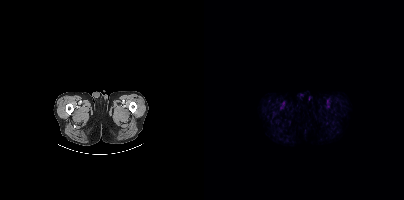
Left: CT. Right: PSMA PET, same axial level, 18F-PSMA tracer. Acquired on Siemens Biograph mCT Flow 20. Slice 13 of 435. PET matrix 200×200, 4.1 mm in-plane voxel size. Negative for PSMA-avid disease on this slice.